- Paired axial CT (left) and PSMA PET (right), 18F-PSMA tracer
- slice 175 of 299
- PET matrix 256×256, 2.7 mm in-plane voxel size
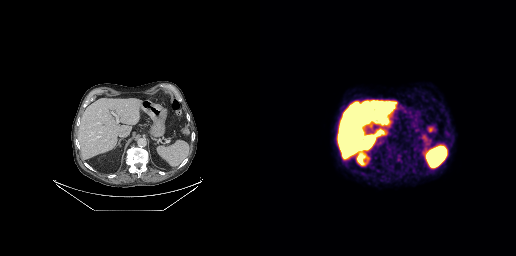
Findings: This slice has no annotated PSMA-avid lesion.